modality: PSMA PET/CT | tracer: 18F-PSMA | view: axial
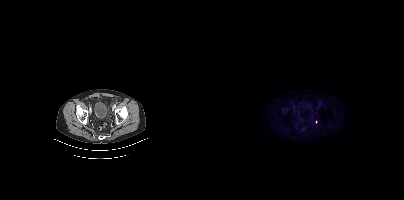
Coordinates are pixels of the whole 404×200 image, on the PET (right) panel. (showing 1 of 2 foci) PSMA-avid tumor lesion bounding box (x0, y0)-(x1, y1): (282, 110)-(286, 114).